- Two-panel axial: CT | PSMA PET, 18F tracer
- slice position z = -1178 mm
- PET matrix 200×200, 4.1 mm in-plane voxel size
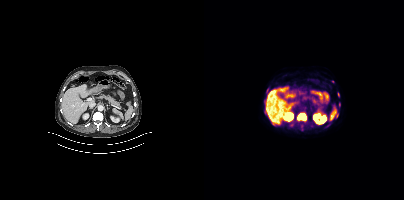
Findings: Coordinates are pixels of the whole 404×200 image, on the PET (right) panel. (showing 4 of 5 foci) PSMA-avid tumor lesion bounding boxes (x1, y1, x2, y2): x1=297 y1=113 x2=306 y2=121; x1=335 y1=113 x2=338 y2=117; x1=266 y1=89 x2=268 y2=93. Small PSMA-avid focus (2 to 4 PET voxels across) near (center x, center y): (338, 94).